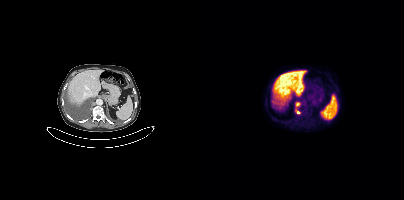
Left: CT. Right: PSMA PET, same axial level, 18F tracer. PET matrix 200×200, 4.1 mm in-plane voxel size.
Coordinates are pixels of the whole 404×200 image, on the PET (right) panel. PSMA-avid tumor lesion bounding boxes:
| # | x0 | y0 | x1 | y1 |
|---|---|---|---|---|
| 1 | 295 | 102 | 300 | 114 |